Technique: Left: CT. Right: PSMA PET, same axial level, 68Ga tracer. acquired on Siemens Biograph mCT Flow 20.
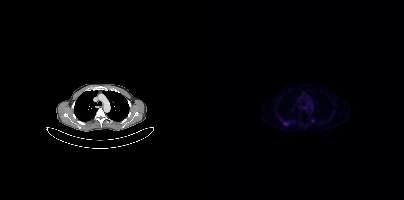
Findings: Coordinates are pixels of the whole 404×200 image, on the PET (right) panel. (showing 1 of 2 foci) PSMA-avid tumor lesion bounding box (x0,y0,x1,y1): [283,122,287,125].